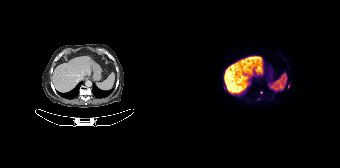
Technique: Left: CT. Right: PSMA PET, same axial level, [18F]PSMA-1007 tracer. acquired on Siemens Biograph 64-4R TruePoint. slice position z = -756 mm.
Findings: Only PSMA-avid lesion pieces thinner than 2 PET voxels on this slice (not listed).